modality: PSMA PET/CT | tracer: [18F]PSMA-1007 | view: axial
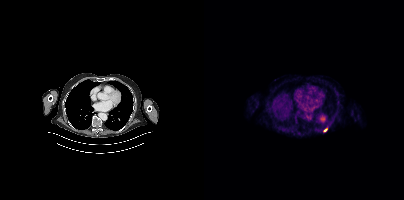
Coordinates are pixels of the whole 404×200 image, on the PET (right) panel. Small PSMA-avid focus (2 to 4 PET voxels across) near (center x, center y): (325, 130).